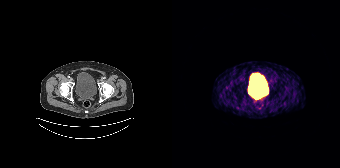
Findings: Negative for PSMA-avid disease on this slice.
Technique: Left: CT. Right: PSMA PET, same axial level, 68Ga tracer. acquired on Siemens Biograph 64-4R TruePoint. PET matrix 168×168, 4.1 mm in-plane voxel size.